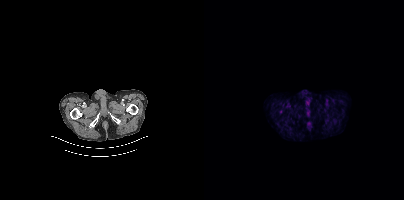
{"image_size":[404,200],"boxes_on":"pet_panel","coord_format":"x0,y0,x1,y1","lesion_bboxes":[],"small_foci_centers":[[280,111]],"modality":"PSMA PET/CT","view":"axial","tracer":"18F"}